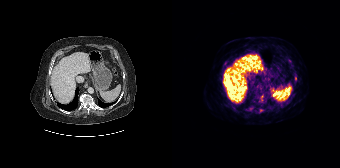
modality: PSMA PET/CT | tracer: [68Ga]Ga-PSMA-11 | view: axial | PET matrix: 168×168
Coordinates are pixels of the whole 340×168 image, on the PET (right) panel. (showing 1 of 2 foci) Small PSMA-avid focus (2 to 4 PET voxels across) near (center x, center y): (260, 110).